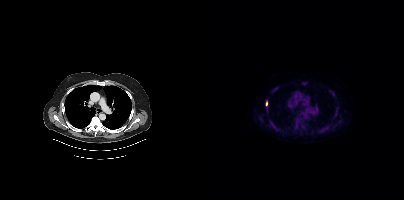
Coordinates are pixels of the whole 404×200 image, on the PET (right) panel. (showing 12 of 13 foci) PSMA-avid tumor lesion bounding boxes (x1, y1, x2, y2): x1=294 y1=117 x2=301 y2=128 | x1=269 y1=119 x2=276 y2=129 | x1=320 y1=126 x2=328 y2=133 | x1=335 y1=108 x2=338 y2=115 | x1=301 y1=125 x2=305 y2=129 | x1=302 y1=82 x2=307 y2=85 | x1=272 y1=86 x2=278 y2=91. Small PSMA-avid foci (2 to 4 PET voxels across) near (center x, center y): (266, 103) | (331, 91) | (267, 110) | (261, 119) | (334, 97).